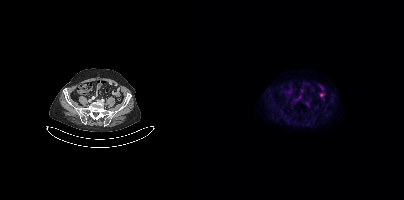
Findings: No tumor lesions annotated on this slice.
Technique: Left: CT. Right: PSMA PET, same axial level, [18F]PSMA-1007 tracer. PET matrix 200×200, 4.1 mm in-plane voxel size.